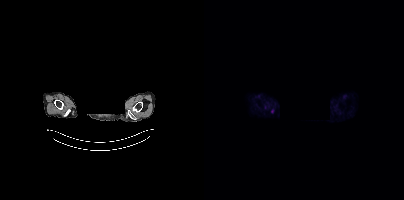
Coordinates are pixels of the whole 404×200 image, on the PET (right) panel. Small PSMA-avid focus (2 to 4 PET voxels across) near (center x, center y): (272, 111).
de-identification: rectangular block over head set to black | modality: PSMA PET/CT | tracer: [18F]PSMA-1007 | view: axial